modality: PSMA PET/CT | tracer: 18F-PSMA | view: axial | PET matrix: 256×256
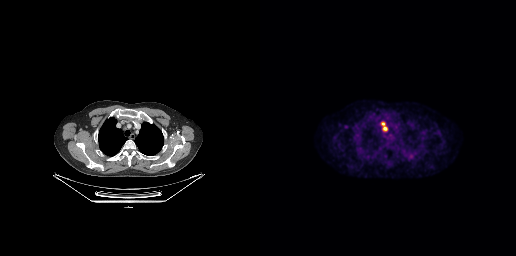
Coordinates are pixels of the whole 516×256 image, on the PET (right) panel. PSMA-avid tumor lesion bounding box (x0,y0,x1,y1): [382,122,387,130].